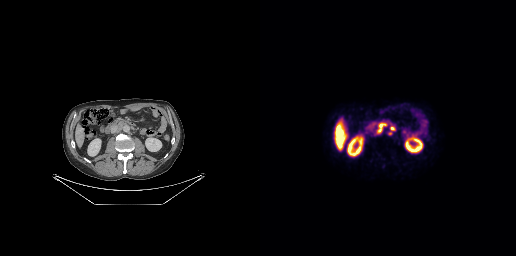
modality: PSMA PET/CT | tracer: [18F]PSMA-1007 | view: axial | PET matrix: 256×256
Coordinates are pixels of the whole 516×256 image, on the PET (right) panel. PSMA-avid tumor lesion bounding boxes (x0, y0)-(x1, y1): (377, 122)-(386, 133) / (390, 126)-(395, 130). Small PSMA-avid focus (2 to 4 PET voxels across) near (center x, center y): (390, 133).